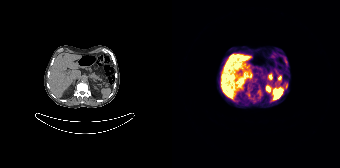
Coordinates are pixels of the whole 340×168 image, on the PET (right) panel. PSMA-avid tumor lesion bounding boxes:
| # | x0 | y0 | x1 | y1 |
|---|---|---|---|---|
| 1 | 285 | 83 | 287 | 88 |
| 2 | 258 | 90 | 260 | 95 |
Small PSMA-avid focus (2 to 4 PET voxels across) near (center x, center y): (248, 95).
Left: CT. Right: PSMA PET, same axial level, 68Ga tracer. Acquired on Siemens Biograph 64-4R TruePoint. PET matrix 168×168, 4.1 mm in-plane voxel size.